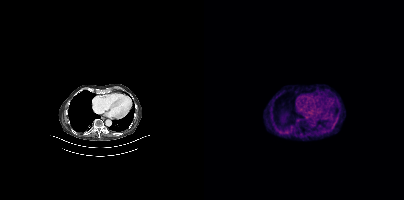
No PSMA-avid tumor lesions on this slice.